Two-panel axial: CT | PSMA PET, [18F]PSMA-1007 tracer.
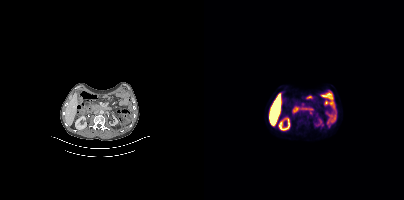
Coordinates are pixels of the whole 404×200 image, on the PET (right) panel. Small PSMA-avid focus (2 to 4 PET voxels across) near (center x, center y): (310, 112).